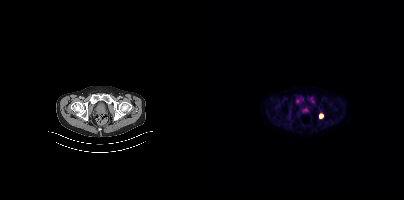
Coordinates are pixels of the whole 404×200 image, on the PET (right) panel. PSMA-avid tumor lesion bounding boxes (x0,y0,x1,y1): [310,97,314,103], [319,114,323,118].